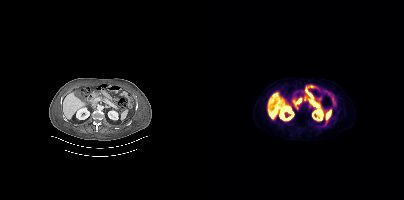
- Left: CT. Right: PSMA PET, same axial level, [18F]PSMA-1007 tracer
- slice position z = -1466 mm
- PET matrix 200×200, 4.1 mm in-plane voxel size
Findings: No PSMA-avid tumor lesions on this slice.